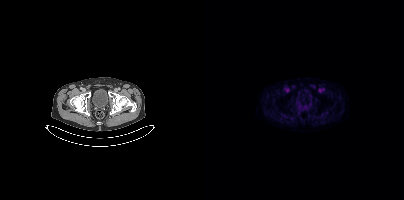
Technique: Paired axial CT (left) and PSMA PET (right), 18F tracer. slice 85 of 452. PET matrix 200×200, 4.1 mm in-plane voxel size.
Findings: Negative for PSMA-avid disease on this slice.